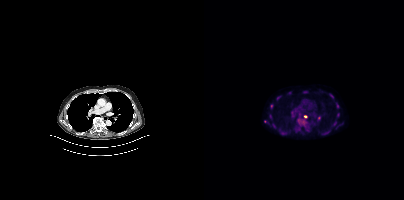
{"modality":"PSMA PET/CT","view":"axial","tracer":"[18F]PSMA-1007","image_size":[404,200],"boxes_on":"pet_panel","coord_format":"x0,y0,x1,y1","partial":true,"lesion_bboxes":[[336,103,339,108],[329,94,333,98],[303,91,307,93],[337,113,339,117],[270,104,272,108]],"small_foci_centers":[[289,93],[265,121],[278,98],[274,125],[270,116],[305,116]]}